- Two-panel axial: CT | PSMA PET, [18F]PSMA-1007 tracer
- acquired on Siemens Biograph mCT Flow 20
- PET matrix 200×200, 4.1 mm in-plane voxel size
- a rectangular block over the head has been blanked out for de-identification
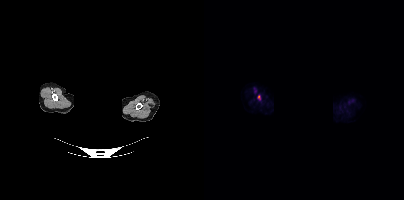
Findings: Coordinates are pixels of the whole 404×200 image, on the PET (right) panel. PSMA-avid tumor lesion bounding box (x1, y1, x2, y2): x1=258 y1=95 x2=260 y2=99.